Technique: Two-panel axial: CT | PSMA PET, 18F tracer.
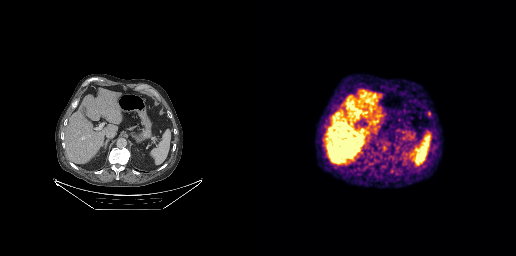
Findings: Coordinates are pixels of the whole 516×256 image, on the PET (right) panel. PSMA-avid tumor lesion bounding box (x0,y0,x1,y1): [428,111,430,116].